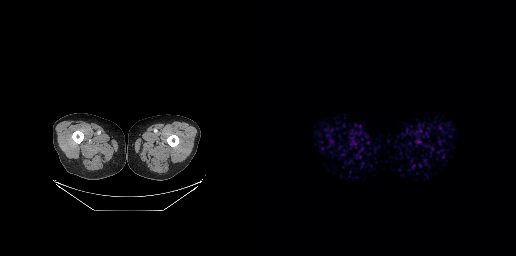
This slice has no annotated PSMA-avid lesion.
modality: PSMA PET/CT | tracer: 68Ga | view: axial